Left: CT. Right: PSMA PET, same axial level, 18F tracer. Acquired on GE Discovery 690. PET matrix 256×256, 2.7 mm in-plane voxel size.
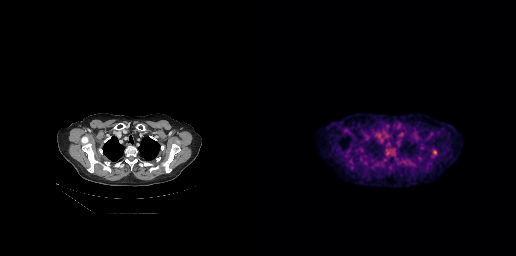
Coordinates are pixels of the whole 516×256 image, on the PET (right) panel. Small PSMA-avid focus (2 to 4 PET voxels across) near (center x, center y): (434, 152).